- Two-panel axial: CT | PSMA PET, 18F-PSMA tracer
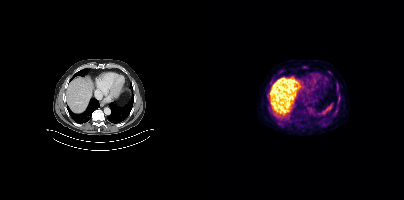
Findings: Coordinates are pixels of the whole 404×200 image, on the PET (right) panel. PSMA-avid tumor lesion bounding box (x0,y0,x1,y1): [338,95,340,99]. Small PSMA-avid foci (2 to 4 PET voxels across) near (center x, center y): (329, 72); (304, 67).